modality: PSMA PET/CT | tracer: [18F]PSMA-1007 | view: axial | PET matrix: 200×200
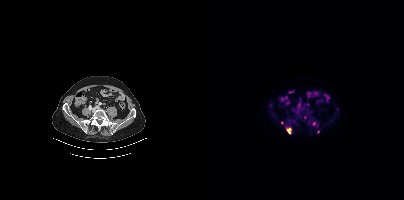
Coordinates are pixels of the whole 404×200 image, on the PET (right) panel. (showing 2 of 3 foci) PSMA-avid tumor lesion bounding box (x0, y0)-(x1, y1): (287, 128)-(290, 133). Small PSMA-avid focus (2 to 4 PET voxels across) near (center x, center y): (314, 123).